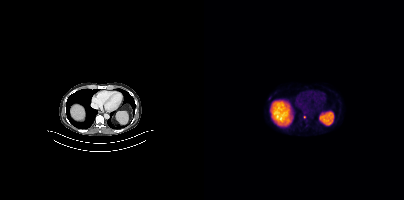
{"modality":"PSMA PET/CT","view":"axial","tracer":"18F","image_size":[404,200],"boxes_on":"pet_panel","coord_format":"x0,y0,x1,y1","lesion_bboxes":[],"small_foci_centers":[[304,117]]}